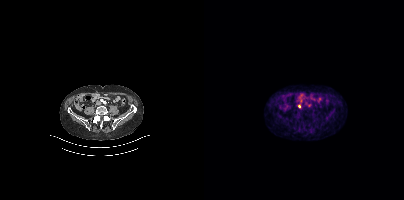
- Left: CT. Right: PSMA PET, same axial level, 68Ga-PSMA tracer
- slice 128 of 405
- PET matrix 200×200, 4.1 mm in-plane voxel size
Findings: Coordinates are pixels of the whole 404×200 image, on the PET (right) panel. Small PSMA-avid foci (2 to 4 PET voxels across) near (center x, center y): (309, 104); (299, 106); (300, 100).